Technique: Paired axial CT (left) and PSMA PET (right), 18F tracer. slice 307 of 403. PET matrix 200×200, 4.1 mm in-plane voxel size.
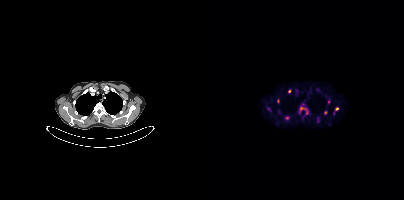
Findings: Coordinates are pixels of the whole 404×200 image, on the PET (right) panel. PSMA-avid tumor lesion bounding boxes (x1, y1, x2, y2): x1=299 y1=106 x2=308 y2=114; x1=333 y1=107 x2=339 y2=114; x1=285 y1=116 x2=289 y2=119; x1=288 y1=89 x2=291 y2=93; x1=277 y1=99 x2=279 y2=103; x1=317 y1=117 x2=318 y2=122. Small PSMA-avid foci (2 to 4 PET voxels across) near (center x, center y): (325, 112); (328, 101); (268, 109).